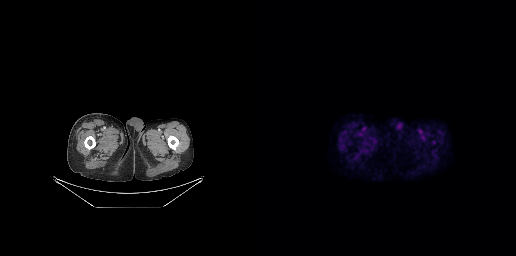
Two-panel axial: CT | PSMA PET, 18F-PSMA tracer. Acquired on GE Discovery 690. Slice position z = -776 mm. No tumor lesions annotated on this slice.